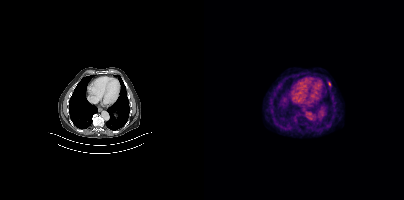
Coordinates are pixels of the whole 404×200 image, on the PET (right) panel. PSMA-avid tumor lesion bounding box (x0, y0)-(x1, y1): (328, 81)-(331, 86).